Left: CT. Right: PSMA PET, same axial level, [18F]PSMA-1007 tracer. PET matrix 200×200, 4.1 mm in-plane voxel size.
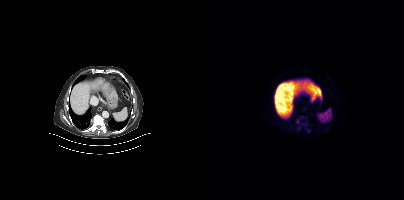
This slice has no annotated PSMA-avid lesion.